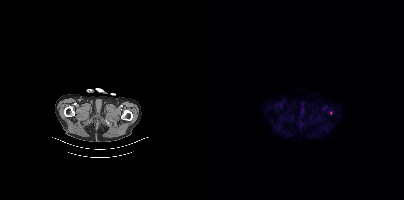
Two-panel axial: CT | PSMA PET, 18F-PSMA tracer. Acquired on Siemens Biograph mCT Flow 20. Slice position z = -314 mm. PET matrix 200×200, 4.1 mm in-plane voxel size. Coordinates are pixels of the whole 404×200 image, on the PET (right) panel. Small PSMA-avid focus (2 to 4 PET voxels across) near (center x, center y): (330, 112).